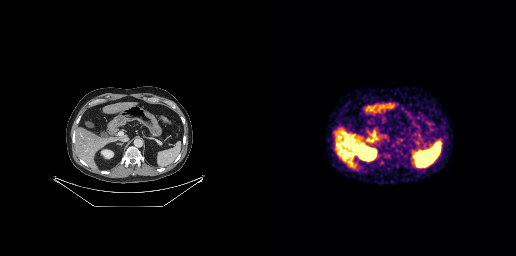
modality: PSMA PET/CT | tracer: [68Ga]Ga-PSMA-11 | view: axial | PET matrix: 256×256
Negative for PSMA-avid disease on this slice.